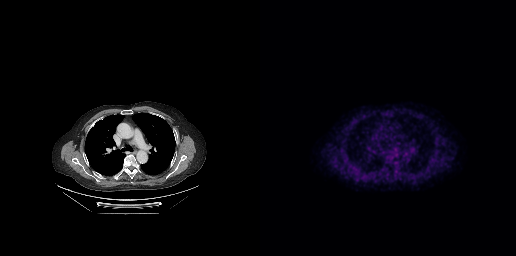
Coordinates are pixels of the whole 516×256 image, on the PET (right) panel. Small PSMA-avid focus (2 to 4 PET voxels across) near (center x, center y): (342, 150). Two-panel axial: CT | PSMA PET, [18F]PSMA-1007 tracer. PET matrix 256×256, 2.7 mm in-plane voxel size.